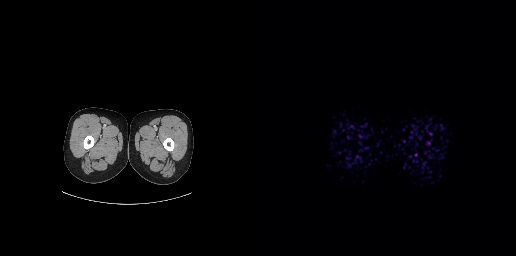
- Paired axial CT (left) and PSMA PET (right), 18F tracer
- acquired on GE Discovery 690
- slice 2 of 263
Findings: No PSMA-avid tumor lesions on this slice.